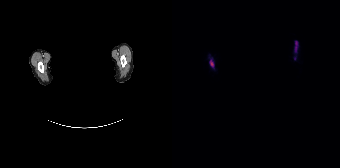
An anonymization step blacked out a rectangle over the head in this scan.
Coordinates are pixels of the whole 340×168 image, on the PET (right) panel. PSMA-avid tumor lesion bounding boxes (x0,y0,x1,y1): [295,41,298,52] [210,60,213,66].